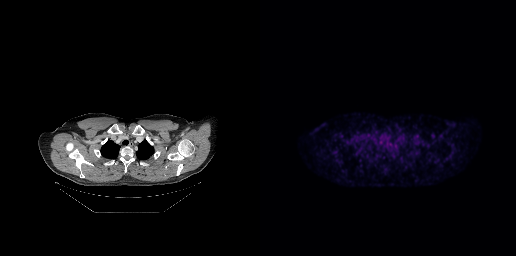
Paired axial CT (left) and PSMA PET (right), 18F tracer. Acquired on GE Discovery 690. Slice position z = -158 mm. PET matrix 256×256, 2.7 mm in-plane voxel size. No tumor lesions annotated on this slice.